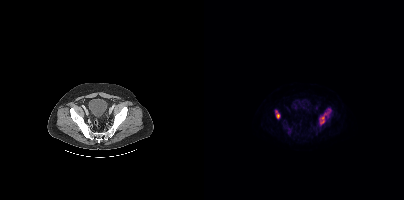
Coordinates are pixels of the whole 404×200 image, on the PET (right) panel. PSMA-avid tumor lesion bounding boxes (x0,y0,x1,y1): [319,109,330,124], [275,110,279,118].